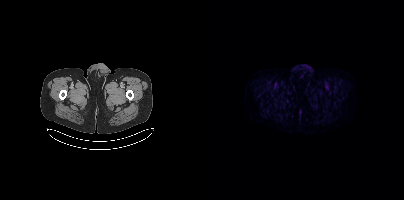
No PSMA-avid tumor lesions on this slice.